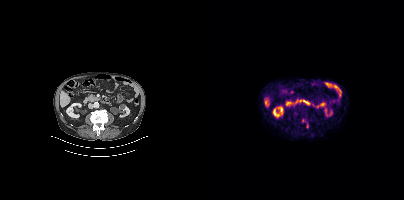
{"modality":"PSMA PET/CT","view":"axial","tracer":"[18F]PSMA-1007","image_size":[404,200],"boxes_on":"pet_panel","coord_format":"x0,y0,x1,y1","partial":true,"lesion_bboxes":[]}